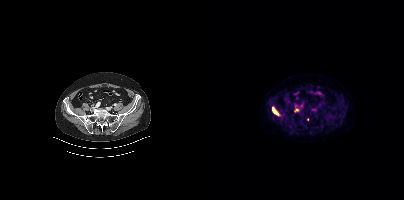
Coordinates are pixels of the whole 404×200 image, on the PET (right) panel. PSMA-avid tumor lesion bounding box (x1, y1, x2, y2): x1=272 y1=107 x2=278 y2=114. Small PSMA-avid foci (2 to 4 PET voxels across) near (center x, center y): (296, 109) / (307, 119).